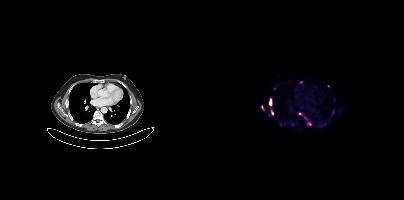
- Left: CT. Right: PSMA PET, same axial level, 68Ga tracer
- acquired on Siemens Biograph mCT Flow 20
- slice 277 of 411
Findings: Coordinates are pixels of the whole 404×200 image, on the PET (right) panel. (showing 11 of 15 foci) PSMA-avid tumor lesion bounding boxes (x0, y0)-(x1, y1): (269, 100)-(271, 104); (261, 106)-(263, 110); (298, 113)-(302, 114). Small PSMA-avid foci (2 to 4 PET voxels across) near (center x, center y): (324, 124); (274, 88); (301, 82); (280, 124); (328, 86); (329, 118); (272, 112); (308, 123).